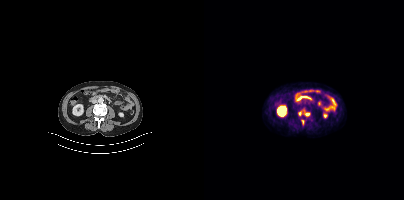
{"modality":"PSMA PET/CT","view":"axial","tracer":"[18F]PSMA-1007","image_size":[404,200],"boxes_on":"pet_panel","coord_format":"x0,y0,x1,y1","lesion_bboxes":[[305,113,309,116]],"small_foci_centers":[[300,113],[302,121]]}